modality: PSMA PET/CT | tracer: 18F | view: axial | PET matrix: 200×200
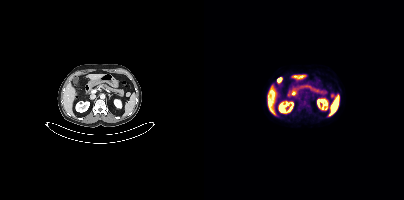
Coordinates are pixels of the whole 404×200 image, on the PET (right) panel. Small PSMA-avid focus (2 to 4 PET voxels across) near (center x, center y): (332, 95).